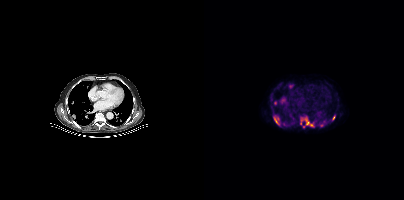
{"modality":"PSMA PET/CT","view":"axial","tracer":"[18F]PSMA-1007","image_size":[404,200],"boxes_on":"pet_panel","coord_format":"x0,y0,x1,y1","partial":true,"lesion_bboxes":[[304,119,314,127],[274,117,278,124]],"small_foci_centers":[[290,86],[275,103],[333,117],[303,119],[321,125]]}